Technique: Left: CT. Right: PSMA PET, same axial level, 18F-PSMA tracer. acquired on GE Discovery 690. slice position z = -829 mm. PET matrix 256×256, 2.7 mm in-plane voxel size.
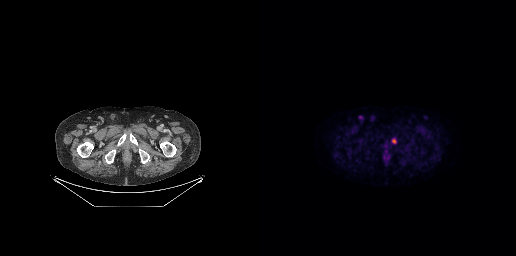
Findings: Coordinates are pixels of the whole 516×256 image, on the PET (right) panel. PSMA-avid tumor lesion bounding box (x0,y0,x1,y1): [392,138,396,143]. Small PSMA-avid focus (2 to 4 PET voxels across) near (center x, center y): (360, 116).